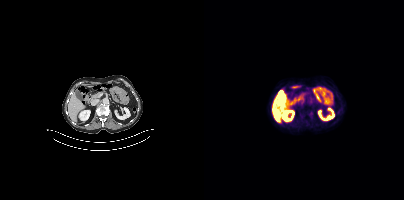
{"image_size":[404,200],"boxes_on":"pet_panel","coord_format":"x0,y0,x1,y1","psma_avid_lesions":false,"modality":"PSMA PET/CT","view":"axial","tracer":"18F"}